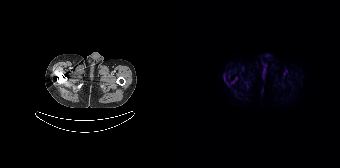
Paired axial CT (left) and PSMA PET (right), [18F]PSMA-1007 tracer. Slice position z = -1666 mm. PET matrix 168×168, 4.1 mm in-plane voxel size. This slice has no annotated PSMA-avid lesion.